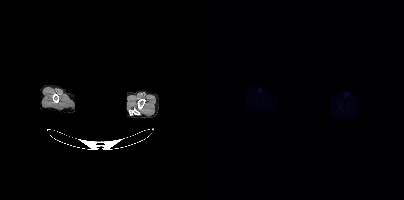
Findings: This slice has no annotated PSMA-avid lesion.
- head region blanked for anonymization (face removed)
- Left: CT. Right: PSMA PET, same axial level, 18F-PSMA tracer
- acquired on Siemens Biograph mCT Flow 20
- PET matrix 200×200, 4.1 mm in-plane voxel size